modality: PSMA PET/CT | tracer: 68Ga | view: axial | PET matrix: 168×168
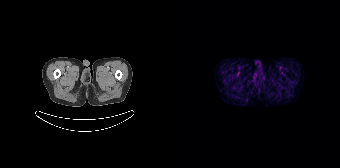
No tumor lesions annotated on this slice.